Two-panel axial: CT | PSMA PET, 18F-PSMA tracer. Slice position z = -1358 mm. PET matrix 200×200, 4.1 mm in-plane voxel size.
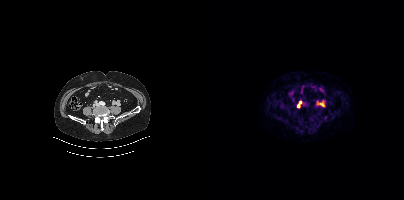
Coordinates are pixels of the whole 404×200 image, on the PET (right) panel. Small PSMA-avid foci (2 to 4 PET voxels across) near (center x, center y): (298, 106) / (300, 102).